modality: PSMA PET/CT | tracer: 18F-PSMA | view: axial | PET matrix: 200×200
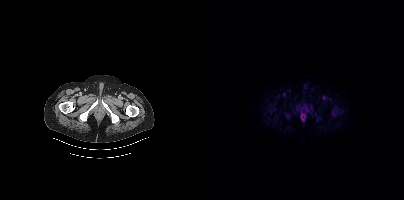
Coordinates are pixels of the whole 404×200 image, on the PET (right) panel. PSMA-avid tumor lesion bounding boxes (x0,y0,x1,y1): [286,113,291,118]; [295,105,299,109]; [333,111,337,115]. Small PSMA-avid focus (2 to 4 PET voxels across) near (center x, center y): (341, 112).